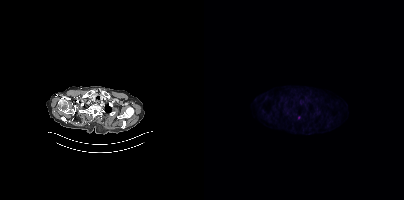
Coordinates are pixels of the whole 404×200 image, on the PET (right) panel. Small PSMA-avid focus (2 to 4 PET voxels across) near (center x, center y): (298, 117).